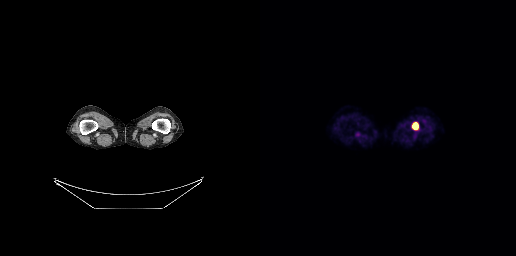
Coordinates are pixels of the whole 516×256 image, on the PET (right) panel. PSMA-avid tumor lesion bounding boxes:
| # | x0 | y0 | x1 | y1 |
|---|---|---|---|---|
| 1 | 412 | 122 | 418 | 129 |
Left: CT. Right: PSMA PET, same axial level, 18F tracer. Slice position z = -1317 mm.